Paired axial CT (left) and PSMA PET (right), 18F-PSMA tracer. PET matrix 200×200, 4.1 mm in-plane voxel size. An anonymization step blacked out a rectangle over the head in this scan.
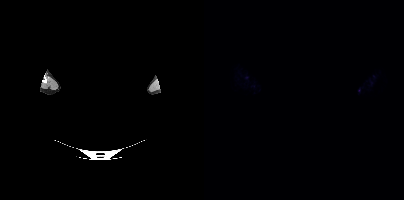
No tumor lesions annotated on this slice.